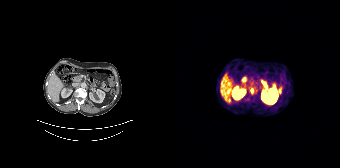
modality: PSMA PET/CT | tracer: 68Ga | view: axial | PET matrix: 168×168
Coordinates are pixels of the whole 340×168 image, on the PET (right) panel. Small PSMA-avid focus (2 to 4 PET voxels across) near (center x, center y): (252, 90).